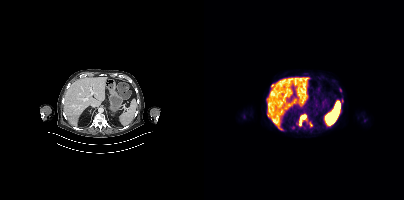
modality: PSMA PET/CT | tracer: 18F | view: axial
Coordinates are pixels of the whole 404×200 image, on the PET (right) panel. PSMA-avid tumor lesion bounding boxes (x0, y0)-(x1, y1): (300, 115)-(306, 125); (339, 98)-(343, 105); (309, 122)-(312, 126). Small PSMA-avid focus (2 to 4 PET voxels across) near (center x, center y): (282, 129).